Technique: Paired axial CT (left) and PSMA PET (right), [18F]PSMA-1007 tracer. acquired on Siemens Biograph mCT Flow 20.
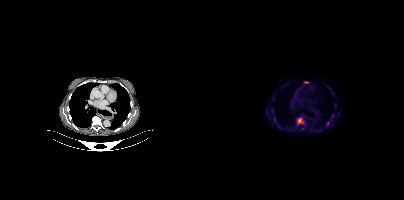
Findings: Coordinates are pixels of the whole 404×200 image, on the PET (right) panel. (showing 4 of 8 foci) PSMA-avid tumor lesion bounding boxes (x0,y0,x1,y1): [297,117,304,124]; [304,81,308,83]; [274,117,275,121]. Small PSMA-avid focus (2 to 4 PET voxels across) near (center x, center y): (332, 115).